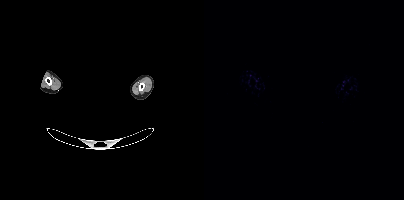
{"modality":"PSMA PET/CT","view":"axial","tracer":"68Ga-PSMA","image_size":[404,200],"boxes_on":"pet_panel","coord_format":"x0,y0,x1,y1","psma_avid_lesions":false,"de-identification":"facial region redacted"}